Two-panel axial: CT | PSMA PET, 18F-PSMA tracer. Face de-identified by blanking a block of the head.
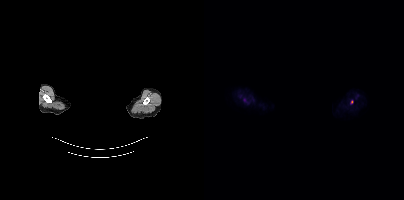
Coordinates are pixels of the whole 404×200 image, on the PET (right) panel. (showing 1 of 2 foci) Small PSMA-avid focus (2 to 4 PET voxels across) near (center x, center y): (351, 101).